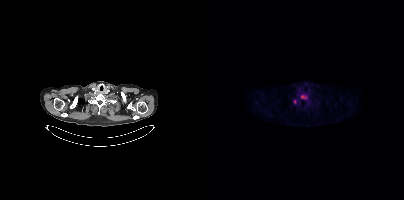
Paired axial CT (left) and PSMA PET (right), 18F tracer.
Coordinates are pixels of the whole 404×200 image, on the PET (right) panel. PSMA-avid tumor lesion bounding boxes:
| # | x0 | y0 | x1 | y1 |
|---|---|---|---|---|
| 1 | 300 | 94 | 307 | 100 |
| 2 | 293 | 99 | 296 | 104 |